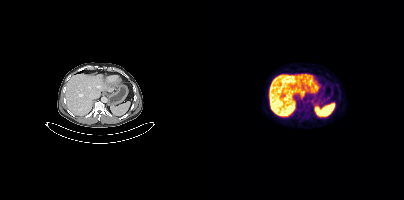
Technique: Paired axial CT (left) and PSMA PET (right), 18F tracer. acquired on Siemens Biograph mCT Flow 20. slice 262 of 448.
Findings: No PSMA-avid tumor lesions on this slice.